Technique: Left: CT. Right: PSMA PET, same axial level, [68Ga]Ga-PSMA-11 tracer. slice position z = -1310 mm.
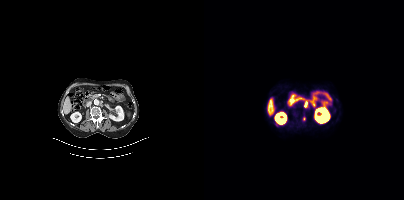
Findings: Coordinates are pixels of the whole 404×200 image, on the PET (right) panel. Small PSMA-avid foci (2 to 4 PET voxels across) near (center x, center y): (305, 104); (304, 118).